- Two-panel axial: CT | PSMA PET, [18F]PSMA-1007 tracer
- slice 377 of 427
- a rectangle over the head was blacked out to remove identifiable facial features
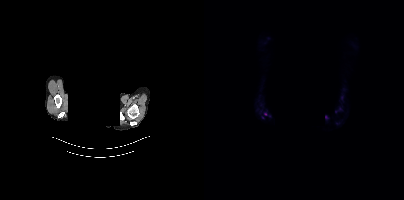
Findings: Coordinates are pixels of the whole 404×200 image, on the PET (right) panel. (showing 3 of 4 foci) Small PSMA-avid foci (2 to 4 PET voxels across) near (center x, center y): (265, 113); (326, 117); (262, 117).